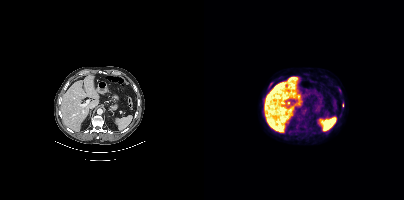
{"modality":"PSMA PET/CT","view":"axial","tracer":"[18F]PSMA-1007","image_size":[404,200],"boxes_on":"pet_panel","coord_format":"x0,y0,x1,y1","partial":true,"lesion_bboxes":[],"small_foci_centers":[[270,84]]}